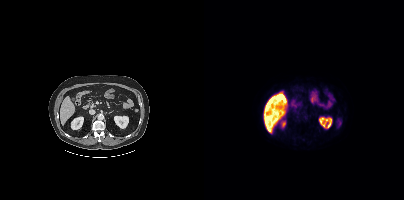
Two-panel axial: CT | PSMA PET, 18F tracer. Acquired on Siemens Biograph mCT Flow 20. PET matrix 200×200, 4.1 mm in-plane voxel size. No tumor lesions annotated on this slice.